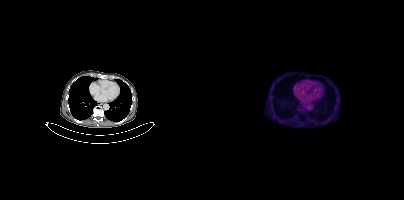
Findings: This slice has no annotated PSMA-avid lesion.
- Paired axial CT (left) and PSMA PET (right), 18F-PSMA tracer